modality: PSMA PET/CT | tracer: 18F | view: axial | PET matrix: 200×200
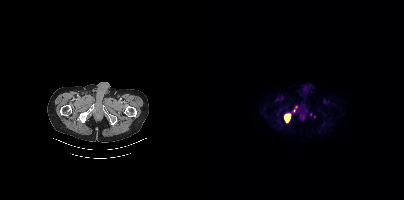
Coordinates are pixels of the whole 404×200 image, on the PET (right) panel. PSMA-avid tumor lesion bounding box (x0, y0)-(x1, y1): (284, 114)-(290, 122). Small PSMA-avid foci (2 to 4 PET voxels across) near (center x, center y): (294, 110) | (296, 106).